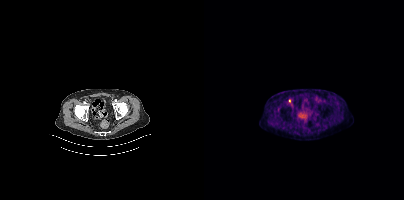
{"modality":"PSMA PET/CT","view":"axial","tracer":"[18F]PSMA-1007","image_size":[404,200],"boxes_on":"pet_panel","coord_format":"x0,y0,x1,y1","lesion_bboxes":[],"small_foci_centers":[[289,101]]}